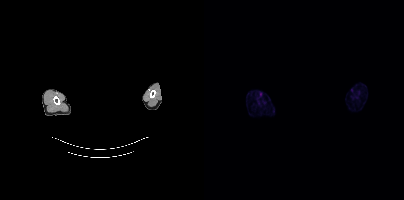
Two-panel axial: CT | PSMA PET, 18F tracer. Slice position z = 156 mm. A rectangle over the head was blacked out to remove identifiable facial features. This slice has no annotated PSMA-avid lesion.